Technique: Paired axial CT (left) and PSMA PET (right), [18F]PSMA-1007 tracer. acquired on Siemens Biograph mCT Flow 20. slice position z = -1203 mm. PET matrix 200×200, 4.1 mm in-plane voxel size.
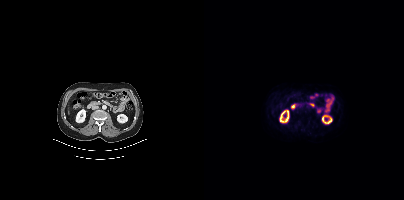
Findings: No tumor lesions annotated on this slice.